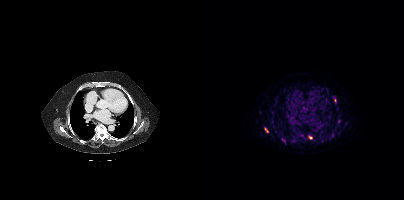
Left: CT. Right: PSMA PET, same axial level, 68Ga tracer. Coordinates are pixels of the whole 404×200 image, on the PET (right) panel. PSMA-avid tumor lesion bounding box (x0,y0,x1,y1): [265,128,268,132]. Small PSMA-avid foci (2 to 4 PET voxels across) near (center x, center y): (335, 100), (310, 137).